- Left: CT. Right: PSMA PET, same axial level, 18F-PSMA tracer
- slice 347 of 389
- PET matrix 200×200, 4.1 mm in-plane voxel size
- facial anatomy redacted by setting a rectangular region of the head to black
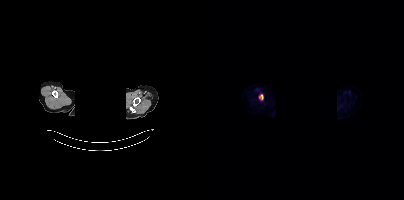
Findings: Coordinates are pixels of the whole 404×200 image, on the PET (right) panel. PSMA-avid tumor lesion bounding box (x0,y0,x1,y1): [259,94,263,100].